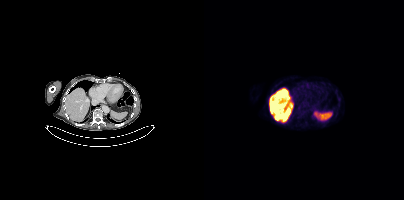
Negative for PSMA-avid disease on this slice.
modality: PSMA PET/CT | tracer: 18F | view: axial